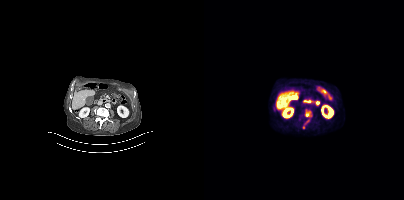
{"image_size":[404,200],"boxes_on":"pet_panel","coord_format":"x0,y0,x1,y1","lesion_bboxes":[[305,109,311,117]],"small_foci_centers":[[274,109],[307,121],[303,127]],"modality":"PSMA PET/CT","view":"axial","tracer":"[18F]PSMA-1007"}